Paired axial CT (left) and PSMA PET (right), [18F]PSMA-1007 tracer. Slice 80 of 452. PET matrix 200×200, 4.1 mm in-plane voxel size.
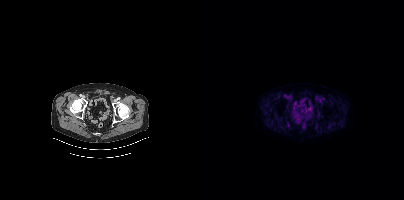
No PSMA-avid tumor lesions on this slice.